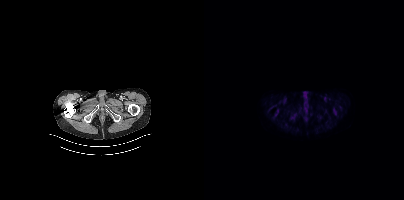
Two-panel axial: CT | PSMA PET, [18F]PSMA-1007 tracer. Acquired on Siemens Biograph mCT Flow 20. PET matrix 200×200, 4.1 mm in-plane voxel size. Negative for PSMA-avid disease on this slice.